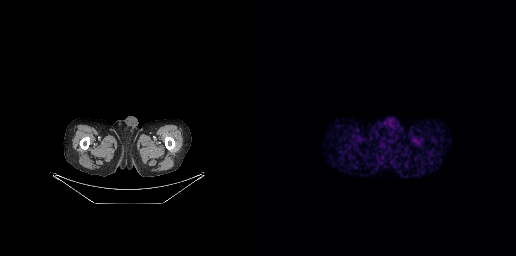
modality: PSMA PET/CT | tracer: 68Ga-PSMA | view: axial | PET matrix: 256×256
No PSMA-avid tumor lesions on this slice.